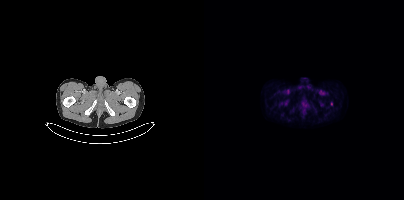
No tumor lesions annotated on this slice. Two-panel axial: CT | PSMA PET, 18F-PSMA tracer. PET matrix 200×200, 4.1 mm in-plane voxel size.